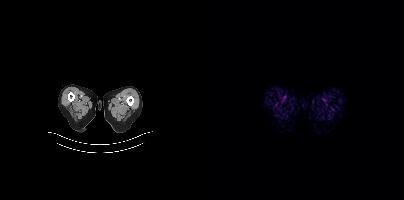
Two-panel axial: CT | PSMA PET, 18F tracer. PET matrix 200×200, 4.1 mm in-plane voxel size. Negative for PSMA-avid disease on this slice.